Technique: Left: CT. Right: PSMA PET, same axial level, 18F tracer. slice position z = -580 mm.
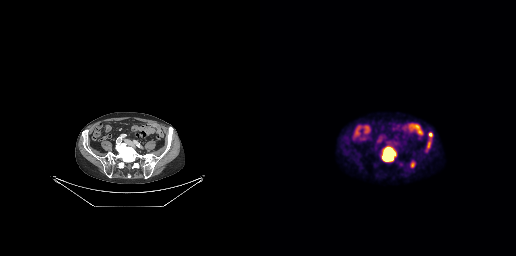
Findings: Coordinates are pixels of the whole 516×256 image, on the PET (right) panel. PSMA-avid tumor lesion bounding boxes (x0, y0)-(x1, y1): (382, 148)-(395, 161); (427, 132)-(432, 148); (411, 162)-(414, 167).